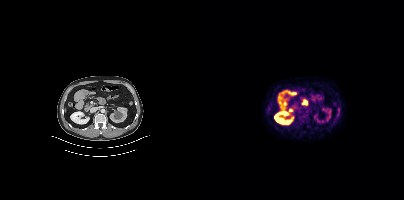
modality: PSMA PET/CT | tracer: [18F]PSMA-1007 | view: axial
No PSMA-avid tumor lesions on this slice.